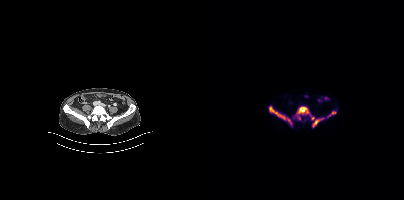
Left: CT. Right: PSMA PET, same axial level, [18F]PSMA-1007 tracer. PET matrix 200×200, 4.1 mm in-plane voxel size. Coordinates are pixels of the whole 404×200 image, on the PET (right) panel. PSMA-avid tumor lesion bounding boxes (x1, y1, x2, y2): x1=296 y1=106 x2=322 y2=127; x1=269 y1=106 x2=292 y2=124; x1=329 y1=111 x2=336 y2=115.